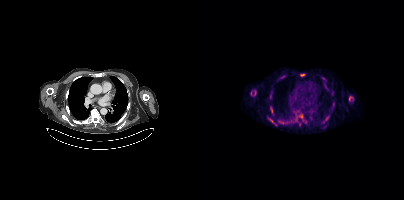
Left: CT. Right: PSMA PET, same axial level, 18F-PSMA tracer. Acquired on Siemens Biograph mCT Flow 20. Coordinates are pixels of the whole 404×200 image, on the PET (right) panel. (showing 8 of 10 foci) PSMA-avid tumor lesion bounding boxes (x0, y0)-(x1, y1): (270, 106)-(273, 114) | (349, 96)-(353, 100) | (268, 118)-(276, 125) | (300, 74)-(304, 76) | (299, 114)-(302, 118) | (324, 116)-(328, 121). Small PSMA-avid foci (2 to 4 PET voxels across) near (center x, center y): (251, 92) | (270, 97).